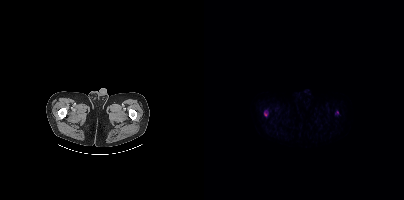
Findings: Coordinates are pixels of the whole 404×200 image, on the PET (right) panel. PSMA-avid tumor lesion bounding box (x0, y0)-(x1, y1): (264, 110)-(268, 115). Small PSMA-avid focus (2 to 4 PET voxels across) near (center x, center y): (337, 112).
Technique: Paired axial CT (left) and PSMA PET (right), [18F]PSMA-1007 tracer. acquired on Siemens Biograph mCT Flow 20. PET matrix 200×200, 4.1 mm in-plane voxel size.